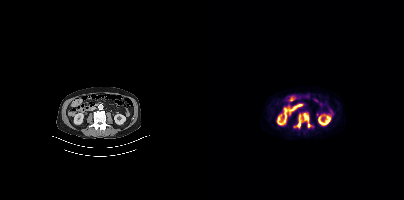
Findings: Coordinates are pixels of the whole 404×200 image, on the PET (right) panel. (showing 1 of 2 foci) PSMA-avid tumor lesion bounding box (x1, y1, x2, y2): x1=296 y1=113 x2=311 y2=128.
- Two-panel axial: CT | PSMA PET, 18F tracer
- slice 212 of 466